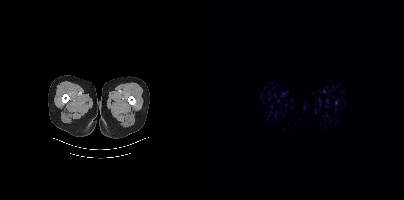
{"image_size":[404,200],"boxes_on":"pet_panel","coord_format":"x0,y0,x1,y1","partial":true,"lesion_bboxes":[],"modality":"PSMA PET/CT","view":"axial","tracer":"18F"}